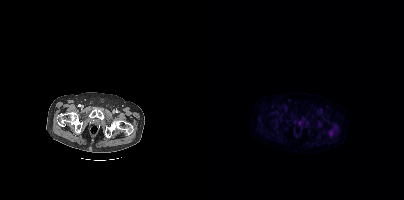
Technique: Left: CT. Right: PSMA PET, same axial level, 18F tracer. slice position z = -972 mm. PET matrix 200×200, 4.1 mm in-plane voxel size.
Findings: This slice has no annotated PSMA-avid lesion.